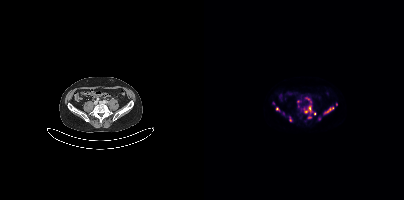
modality: PSMA PET/CT | tracer: [18F]PSMA-1007 | view: axial | PET matrix: 200×200
Coordinates are pixels of the whole 404×200 image, on the PET (right) panel. (showing 10 of 12 foci) PSMA-avid tumor lesion bounding boxes (x1, y1, x2, y2): x1=305 y1=105 x2=311 y2=112; x1=325 y1=107 x2=334 y2=112; x1=305 y1=97 x2=311 y2=103; x1=289 y1=117 x2=291 y2=121. Small PSMA-avid foci (2 to 4 PET voxels across) near (center x, center y): (319, 118); (277, 108); (298, 101); (283, 113); (336, 104); (314, 113).